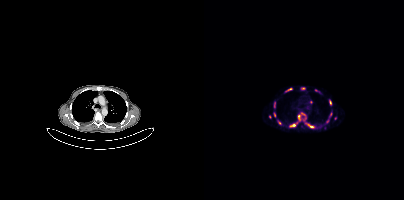
{"modality":"PSMA PET/CT","view":"axial","tracer":"68Ga","image_size":[404,200],"boxes_on":"pet_panel","coord_format":"x0,y0,x1,y1","partial":true,"lesion_bboxes":[[285,88,292,91],[301,113,306,116],[329,100,331,104],[274,102,275,107],[290,124,295,126],[308,124,313,127],[274,112,275,116]],"small_foci_centers":[[299,116],[327,121],[311,102],[330,114],[279,123]]}